Technique: Paired axial CT (left) and PSMA PET (right), 18F-PSMA tracer. acquired on Siemens Biograph mCT Flow 20. slice 369 of 452. PET matrix 200×200, 4.1 mm in-plane voxel size.
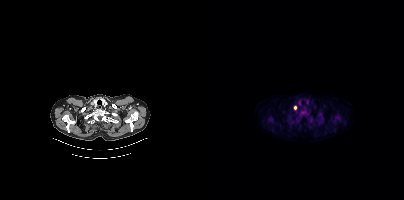
Findings: Coordinates are pixels of the whole 404×200 image, on the PET (right) panel. PSMA-avid tumor lesion bounding box (x0, y0)-(x1, y1): (301, 110)-(305, 114). Small PSMA-avid focus (2 to 4 PET voxels across) near (center x, center y): (295, 107).